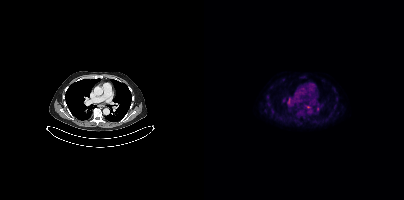
Paired axial CT (left) and PSMA PET (right), 18F tracer. Slice position z = -1091 mm. PET matrix 200×200, 4.1 mm in-plane voxel size.
Coordinates are pixels of the whole 404×200 image, on the PET (right) panel. PSMA-avid tumor lesion bounding boxes:
| # | x0 | y0 | x1 | y1 |
|---|---|---|---|---|
| 1 | 306 | 106 | 310 | 108 |
| 2 | 288 | 99 | 290 | 104 |
Small PSMA-avid focus (2 to 4 PET voxels across) near (center x, center y): (317, 109).